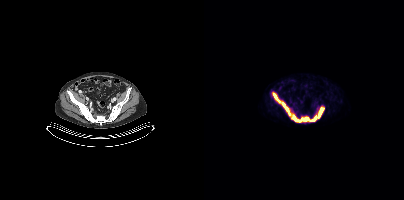
Left: CT. Right: PSMA PET, same axial level, 18F tracer. Acquired on Siemens Biograph mCT Flow 20. PET matrix 200×200, 4.1 mm in-plane voxel size.
Coordinates are pixels of the whole 404×200 image, on the PET (right) panel. PSMA-avid tumor lesion bounding boxes:
| # | x0 | y0 | x1 | y1 |
|---|---|---|---|---|
| 1 | 273 | 92 | 290 | 115 |
| 2 | 293 | 115 | 316 | 121 |
| 3 | 318 | 107 | 323 | 117 |